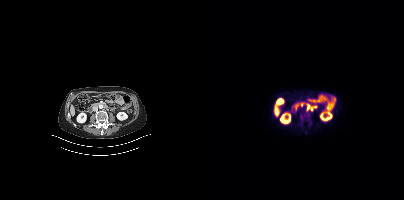
Coordinates are pixels of the whole 404×200 image, on the PET (right) panel. (showing 1 of 2 foci) Small PSMA-avid focus (2 to 4 PET voxels across) near (center x, center y): (311, 109). Two-panel axial: CT | PSMA PET, [18F]PSMA-1007 tracer. Slice position z = -601 mm.